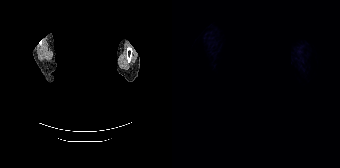
Technique: Two-panel axial: CT | PSMA PET, 18F-PSMA tracer. slice 156 of 165. PET matrix 168×168, 4.1 mm in-plane voxel size.
Note: De-identified by setting a box covering the face to black before release.
Findings: No tumor lesions annotated on this slice.